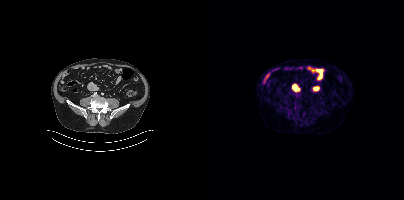
No tumor lesions annotated on this slice.